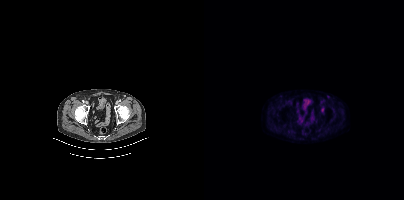
modality: PSMA PET/CT | tracer: [18F]PSMA-1007 | view: axial
Coordinates are pixels of the whole 404×200 image, on the PET (right) panel. PSMA-avid tumor lesion bounding box (x0, y0)-(x1, y1): (321, 107)-(324, 112).